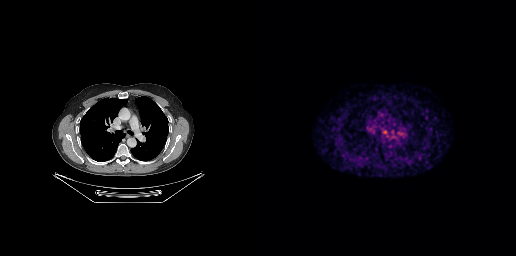
Coordinates are pixels of the whole 516×256 image, on the PET (right) panel. Small PSMA-avid focus (2 to 4 PET voxels across) near (center x, center y): (384, 131).